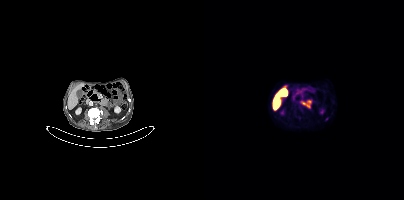
Two-panel axial: CT | PSMA PET, 18F tracer. Slice 143 of 354. No tumor lesions annotated on this slice.